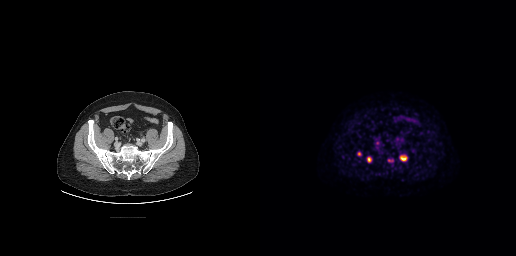
Coordinates are pixels of the whole 516×256 image, on the PET (right) panel. PSMA-avid tumor lesion bounding boxes (x1, y1, x2, y2): x1=399 y1=155 x2=407 y2=161 | x1=367 y1=157 x2=371 y2=162 | x1=388 y1=159 x2=393 y2=161. Small PSMA-avid foci (2 to 4 PET voxels across) near (center x, center y): (359, 153) | (377, 142). Two-panel axial: CT | PSMA PET, 18F tracer. PET matrix 256×256, 2.7 mm in-plane voxel size.